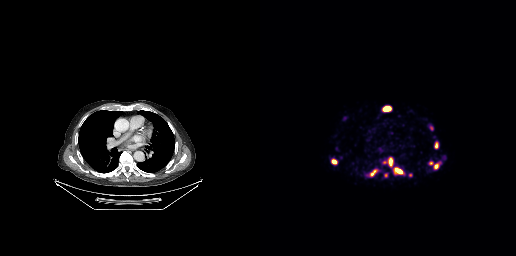
{"modality":"PSMA PET/CT","view":"axial","tracer":"68Ga","image_size":[516,256],"boxes_on":"pet_panel","coord_format":"x0,y0,x1,y1","partial":true,"lesion_bboxes":[[370,169,377,176],[395,168,402,173],[382,107,390,110],[332,160,336,163],[434,164,438,168],[430,126,433,130]],"small_foci_centers":[[436,143],[431,163]]}